- Left: CT. Right: PSMA PET, same axial level, 18F-PSMA tracer
- acquired on Siemens Biograph mCT Flow 20
- slice 109 of 409
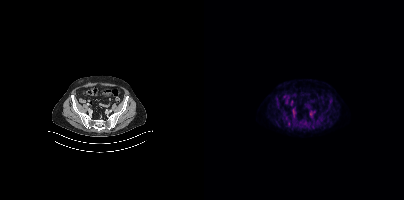
Findings: Coordinates are pixels of the whole 404×200 image, on the PET (right) panel. PSMA-avid tumor lesion bounding box (x1, y1, x2, y2): x1=291 y1=109 x2=296 y2=114. Small PSMA-avid focus (2 to 4 PET voxels across) near (center x, center y): (292, 103).